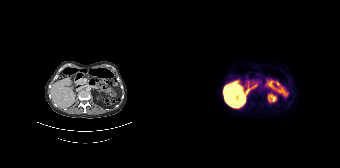
Left: CT. Right: PSMA PET, same axial level, [18F]PSMA-1007 tracer. Acquired on Siemens Biograph 64-4R TruePoint. PET matrix 168×168, 4.1 mm in-plane voxel size. No tumor lesions annotated on this slice.